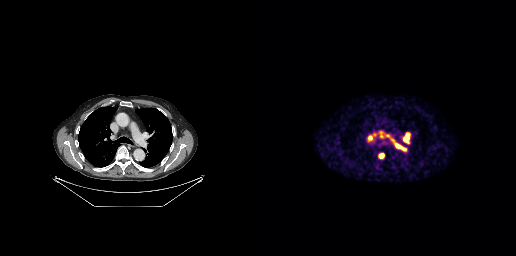
{"modality":"PSMA PET/CT","view":"axial","tracer":"68Ga-PSMA","image_size":[516,256],"boxes_on":"pet_panel","coord_format":"x0,y0,x1,y1","partial":true,"lesion_bboxes":[[404,133,409,143],[396,144,405,150],[379,153,383,157],[386,134,390,137],[369,135,372,139]],"small_foci_centers":[[393,140],[374,134]]}